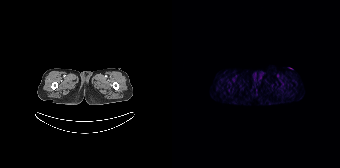
{"image_size":[340,168],"boxes_on":"pet_panel","coord_format":"x0,y0,x1,y1","psma_avid_lesions":false,"modality":"PSMA PET/CT","view":"axial","tracer":"68Ga"}